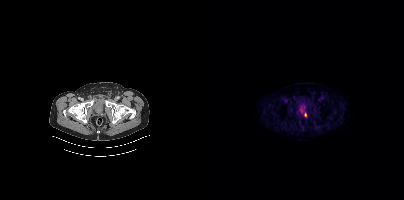
Left: CT. Right: PSMA PET, same axial level, 18F tracer. Slice 68 of 417. PET matrix 200×200, 4.1 mm in-plane voxel size. Coordinates are pixels of the whole 404×200 image, on the PET (right) panel. Small PSMA-avid focus (2 to 4 PET voxels across) near (center x, center y): (305, 114).